Technique: Paired axial CT (left) and PSMA PET (right), 18F tracer. acquired on Siemens Biograph mCT Flow 20. slice position z = 10 mm.
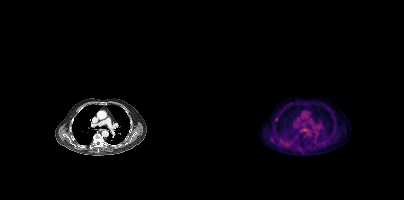
Findings: Coordinates are pixels of the whole 404×200 image, on the PET (right) panel. Small PSMA-avid focus (2 to 4 PET voxels across) near (center x, center y): (276, 119).